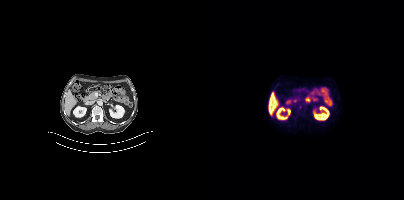
Two-panel axial: CT | PSMA PET, 18F tracer. Slice 194 of 411. PET matrix 200×200, 4.1 mm in-plane voxel size. No PSMA-avid tumor lesions on this slice.